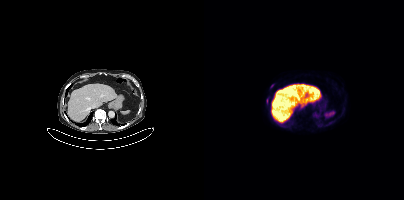
{"modality":"PSMA PET/CT","view":"axial","tracer":"18F","image_size":[404,200],"boxes_on":"pet_panel","coord_format":"x0,y0,x1,y1","lesion_bboxes":[[266,99,268,103]],"small_foci_centers":[[271,85]]}